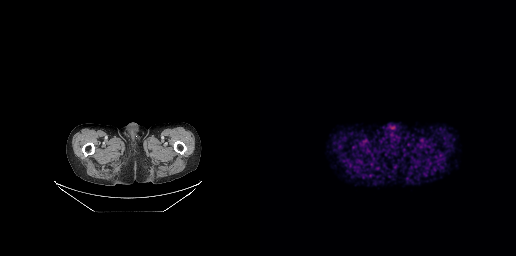
- Paired axial CT (left) and PSMA PET (right), [68Ga]Ga-PSMA-11 tracer
- acquired on GE Discovery 690
- slice position z = -765 mm
Findings: No PSMA-avid tumor lesions on this slice.